- Paired axial CT (left) and PSMA PET (right), [18F]PSMA-1007 tracer
- acquired on Siemens Biograph mCT Flow 20
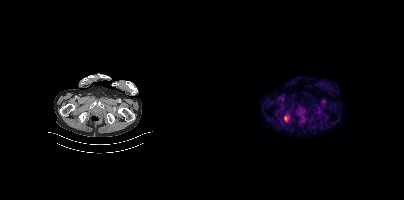
Findings: Coordinates are pixels of the whole 404×200 image, on the PET (right) panel. Small PSMA-avid focus (2 to 4 PET voxels across) near (center x, center y): (285, 118).